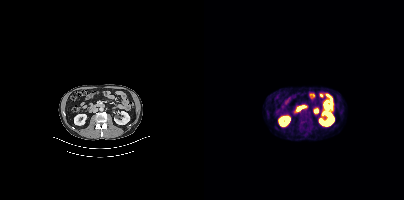
Coordinates are pixels of the whole 404×200 image, on the PET (right) panel. PSMA-avid tumor lesion bounding box (x0, y0)-(x1, y1): (306, 115)-(309, 119). Small PSMA-avid focus (2 to 4 PET voxels across) near (center x, center y): (302, 118).